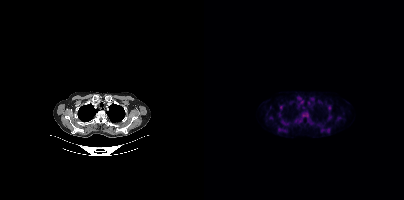
Left: CT. Right: PSMA PET, same axial level, 18F tracer. Slice position z = -307 mm. PET matrix 200×200, 4.1 mm in-plane voxel size. Coordinates are pixels of the whole 404×200 image, on the PET (right) panel. (showing 2 of 4 foci) Small PSMA-avid foci (2 to 4 PET voxels across) near (center x, center y): (281, 107), (329, 109).